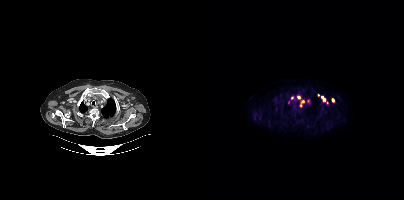
Coordinates are pixels of the whole 404×200 image, on the PET (right) panel. (showing 7 of 8 foci) PSMA-avid tumor lesion bounding boxes (x1, y1, x2, y2): x1=300 y1=100 x2=304 y2=106; x1=288 y1=97 x2=293 y2=104; x1=321 y1=96 x2=325 y2=101; x1=331 y1=98 x2=334 y2=102; x1=297 y1=95 x2=300 y2=99. Small PSMA-avid foci (2 to 4 PET voxels across) near (center x, center y): (318, 95); (307, 100).
modality: PSMA PET/CT | tracer: 18F | view: axial